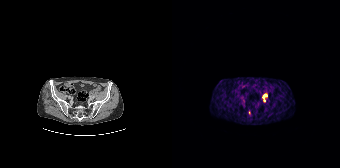
Findings: Coordinates are pixels of the whole 340×168 image, on the PET (right) panel. PSMA-avid tumor lesion bounding box (x0, y0)-(x1, y1): (263, 94)-(267, 101). Small PSMA-avid focus (2 to 4 PET voxels across) near (center x, center y): (249, 112).
Technique: Paired axial CT (left) and PSMA PET (right), 68Ga tracer. acquired on Siemens Biograph 64-4R TruePoint.